Two-panel axial: CT | PSMA PET, [18F]PSMA-1007 tracer. Acquired on Siemens Biograph 64-4R TruePoint. PET matrix 168×168, 4.1 mm in-plane voxel size.
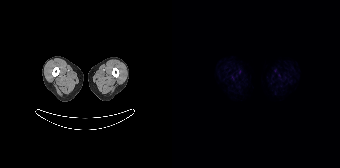
This slice has no annotated PSMA-avid lesion.